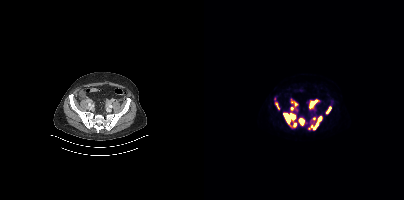
- Paired axial CT (left) and PSMA PET (right), [18F]PSMA-1007 tracer
Findings: Coordinates are pixels of the whole 404×200 image, on the PET (right) panel. (showing 10 of 11 foci) PSMA-avid tumor lesion bounding boxes (x0,y0,x1,y1): [283,113,295,126], [308,116,322,129], [309,99,318,108], [298,118,304,125], [326,106,331,113], [291,101,297,106], [293,122,296,127], [276,103,279,109]. Small PSMA-avid foci (2 to 4 PET voxels across) near (center x, center y): (291, 108), (314, 118).